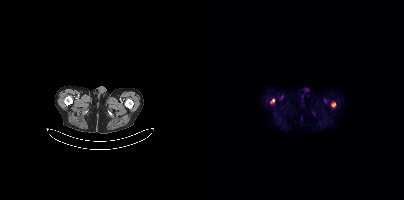
Findings: Coordinates are pixels of the whole 404×200 image, on the PET (right) panel. PSMA-avid tumor lesion bounding boxes (x1, y1, x2, y2): x1=270 y1=99 x2=274 y2=103; x1=331 y1=103 x2=335 y2=106.
Technique: Left: CT. Right: PSMA PET, same axial level, 18F tracer. acquired on Siemens Biograph mCT Flow 20. slice 24 of 373. PET matrix 200×200, 4.1 mm in-plane voxel size.